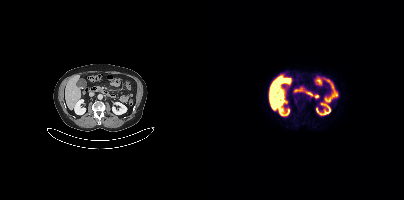
Findings: No PSMA-avid tumor lesions on this slice.
- Two-panel axial: CT | PSMA PET, 18F tracer
- slice 208 of 433